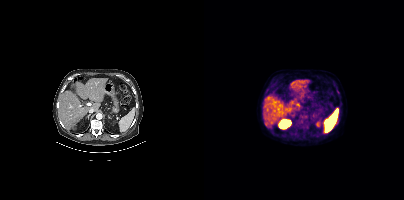
Findings: Only PSMA-avid lesion pieces thinner than 2 PET voxels on this slice (not listed).
- Paired axial CT (left) and PSMA PET (right), [18F]PSMA-1007 tracer
- slice 249 of 448
- PET matrix 200×200, 4.1 mm in-plane voxel size